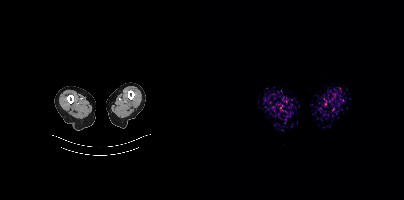
This slice has no annotated PSMA-avid lesion. Two-panel axial: CT | PSMA PET, 18F-PSMA tracer. Acquired on Siemens Biograph mCT Flow 20.